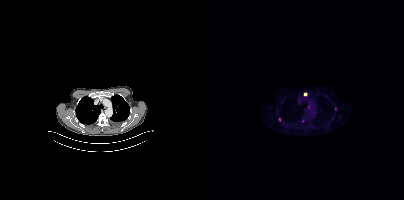
Coordinates are pixels of the whole 404×200 image, on the PET (right) panel. Small PSMA-avid foci (2 to 4 PET voxels across) near (center x, center y): (305, 94); (335, 108); (279, 119); (308, 107).
modality: PSMA PET/CT | tracer: [18F]PSMA-1007 | view: axial | PET matrix: 200×200